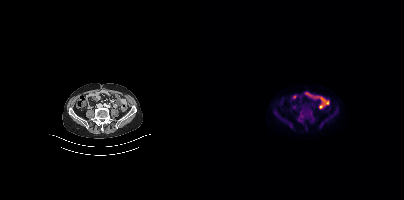
Two-panel axial: CT | PSMA PET, 18F-PSMA tracer. Slice position z = -661 mm. This slice has no annotated PSMA-avid lesion.